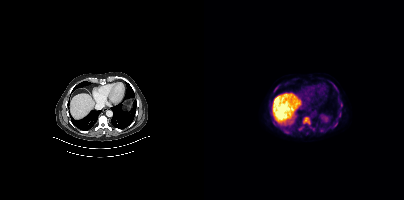
Coordinates are pixels of the whole 404×200 image, on the PET (right) panel. PSMA-avid tumor lesion bounding boxes (x0, y0)-(x1, y1): (303, 117)-(310, 124) | (331, 121)-(337, 127) | (338, 112)-(341, 117) | (273, 86)-(278, 92) | (340, 102)-(342, 106) | (332, 83)-(336, 87). Small PSMA-avid foci (2 to 4 PET voxels across) near (center x, center y): (286, 131) | (312, 129) | (300, 128).
modality: PSMA PET/CT | tracer: [18F]PSMA-1007 | view: axial | PET matrix: 200×200